Two-panel axial: CT | PSMA PET, 68Ga tracer.
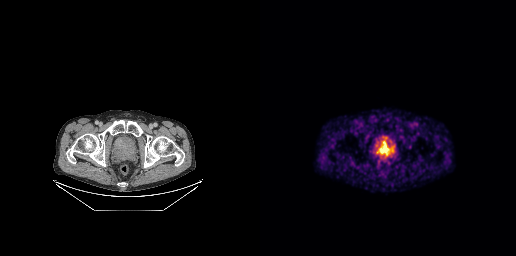
Coordinates are pixels of the whole 516×256 image, on the PET (right) panel. PSMA-avid tumor lesion bounding boxes:
| # | x0 | y0 | x1 | y1 |
|---|---|---|---|---|
| 1 | 380 | 145 | 388 | 152 |